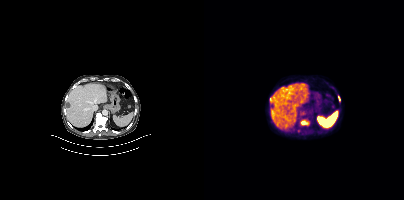
Coordinates are pixels of the whole 404×200 image, on the PET (right) panel. PSMA-avid tumor lesion bounding box (x1, y1, x2, y2): x1=301 y1=120 x2=309 y2=125. Small PSMA-avid foci (2 to 4 PET voxels across) near (center x, center y): (338, 98) / (270, 100).
modality: PSMA PET/CT | tracer: [18F]PSMA-1007 | view: axial | PET matrix: 200×200